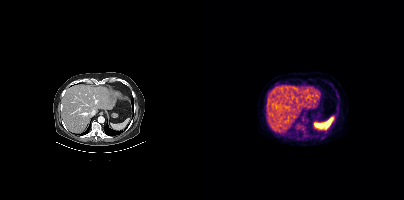
Coordinates are pixels of the whole 404×200 image, on the PET (right) panel. Small PSMA-avid focus (2 to 4 PET voxels across) near (center x, center y): (302, 127).